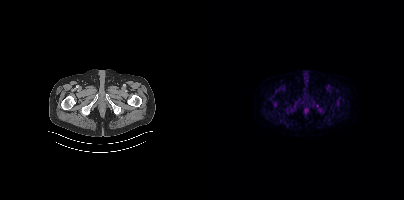
No tumor lesions annotated on this slice.